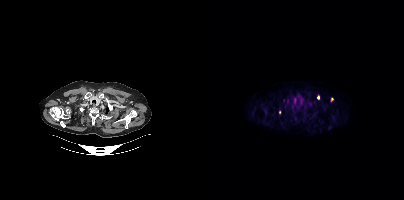
Coordinates are pixels of the whole 404×200 image, on the PET (right) panel. PSMA-avid tumor lesion bounding boxes (x0,y0,x1,y1): [317,95,319,99] [279,110,281,114]. Small PSMA-avid focus (2 to 4 PET voxels across) near (center x, center y): (332, 99).